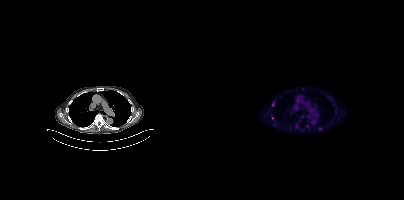
Left: CT. Right: PSMA PET, same axial level, 18F-PSMA tracer. Acquired on Siemens Biograph mCT Flow 20. Coordinates are pixels of the whole 404×200 image, on the PET (right) panel. (showing 2 of 4 foci) Small PSMA-avid foci (2 to 4 PET voxels across) near (center x, center y): (272, 104), (272, 118).